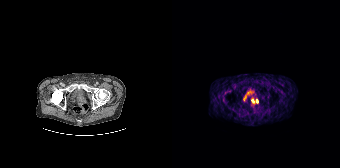
modality: PSMA PET/CT | tracer: [68Ga]Ga-PSMA-11 | view: axial
Coordinates are pixels of the whole 340×168 image, on the PET (right) panel. PSMA-avid tumor lesion bounding box (x0,y0,x1,y1): [251,98,257,104].